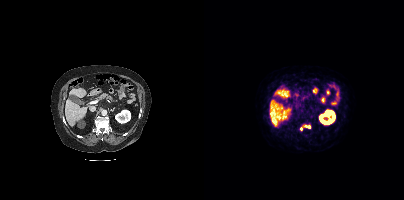
Coordinates are pixels of the whole 404×200 image, on the PET (right) panel. PSMA-avid tumor lesion bounding box (x0, y0)-(x1, y1): (300, 124)-(310, 130).